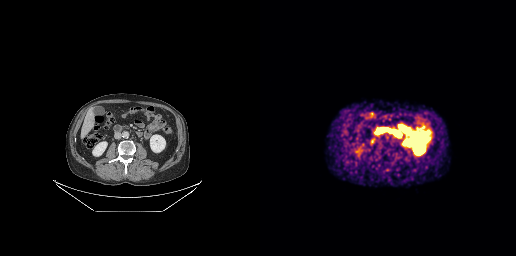
Technique: Paired axial CT (left) and PSMA PET (right), 68Ga-PSMA tracer. acquired on GE Discovery 690. slice 118 of 263. PET matrix 256×256, 2.7 mm in-plane voxel size.
Findings: Coordinates are pixels of the whole 516×256 image, on the PET (right) panel. Small PSMA-avid focus (2 to 4 PET voxels across) near (center x, center y): (405, 141).